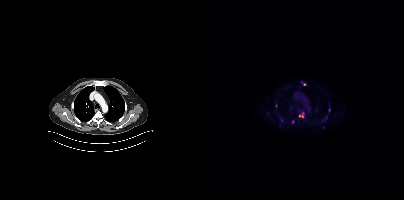
{"modality":"PSMA PET/CT","view":"axial","tracer":"[18F]PSMA-1007","image_size":[404,200],"boxes_on":"pet_panel","coord_format":"x0,y0,x1,y1","partial":true,"lesion_bboxes":[[299,115,303,117]],"small_foci_centers":[[304,84],[276,105]]}